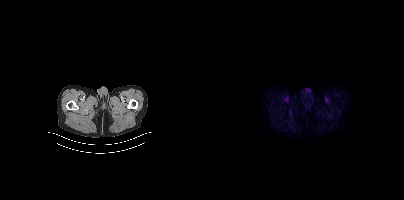
This slice has no annotated PSMA-avid lesion.